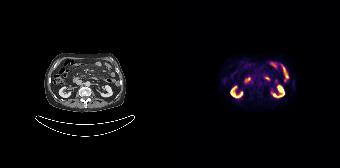
This slice has no annotated PSMA-avid lesion.